Left: CT. Right: PSMA PET, same axial level, 18F tracer.
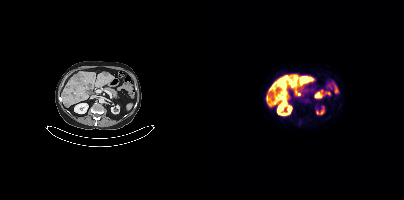
Coordinates are pixels of the whole 404×200 image, on the PET (right) panel. PSMA-avid tumor lesion bounding boxes (partial; 1 more focus not listed):
| # | x0 | y0 | x1 | y1 |
|---|---|---|---|---|
| 1 | 301 | 76 | 307 | 81 |
| 2 | 291 | 79 | 296 | 85 |
| 3 | 283 | 76 | 287 | 81 |
Small PSMA-avid focus (2 to 4 PET voxels across) near (center x, center y): (279, 83).